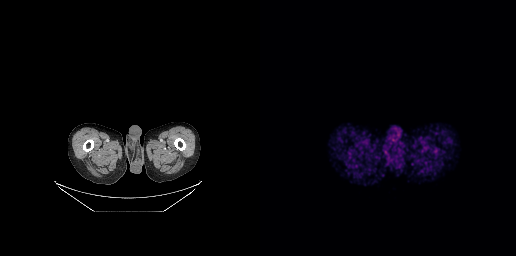
This slice has no annotated PSMA-avid lesion.